- Two-panel axial: CT | PSMA PET, 68Ga tracer
- acquired on Siemens Biograph 64-4R TruePoint
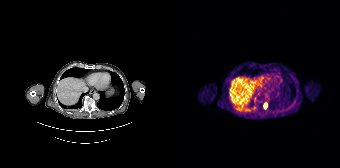
Findings: Coordinates are pixels of the whole 340×168 image, on the PET (right) panel. PSMA-avid tumor lesion bounding box (x1, y1, x2, y2): x1=264 y1=103 x2=267 y2=108.